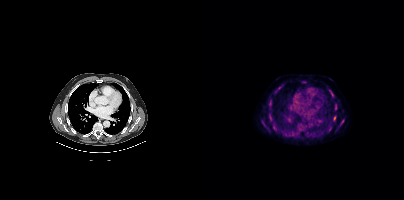
Two-panel axial: CT | PSMA PET, 18F tracer. Acquired on Siemens Biograph mCT Flow 20. Slice position z = -1035 mm. PET matrix 200×200, 4.1 mm in-plane voxel size.
Coordinates are pixels of the whole 404×200 image, on the PET (right) panel. PSMA-avid tumor lesion bounding boxes (partial; 1 more focus not listed):
| # | x0 | y0 | x1 | y1 |
|---|---|---|---|---|
| 1 | 340 | 119 | 344 | 125 |
| 2 | 333 | 116 | 336 | 120 |
| 3 | 278 | 85 | 282 | 88 |
Small PSMA-avid foci (2 to 4 PET voxels across) near (center x, center y): (274, 126); (332, 95); (265, 125); (275, 91); (335, 104).